modality: PSMA PET/CT | tracer: 18F | view: axial | PET matrix: 256×256
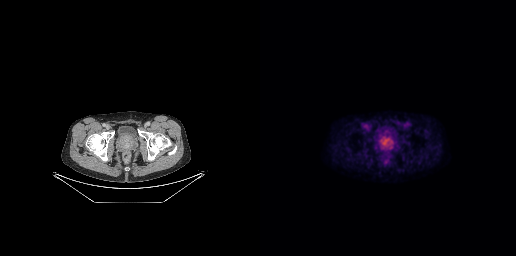
Coordinates are pixels of the whole 516×256 image, on the PET (right) panel. PSMA-avid tumor lesion bounding box (x0,y0,x1,y1): [377,134,395,152].